Paired axial CT (left) and PSMA PET (right), 18F-PSMA tracer. Acquired on Siemens Biograph mCT Flow 20. Slice position z = -887 mm. De-identified by setting a box covering the face to black before release.
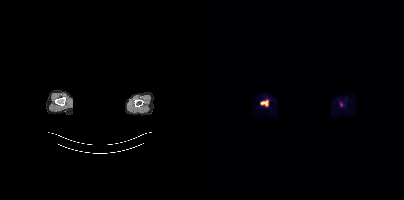
Coordinates are pixels of the whole 404×200 image, on the PET (right) panel. PSMA-avid tumor lesion bounding box (x0, y0)-(x1, y1): (260, 100)-(268, 106). Small PSMA-avid focus (2 to 4 PET voxels across) near (center x, center y): (341, 104).